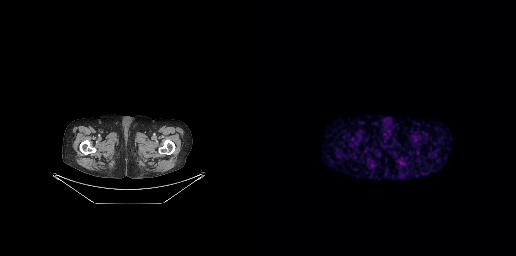
modality: PSMA PET/CT | tracer: [68Ga]Ga-PSMA-11 | view: axial
No PSMA-avid tumor lesions on this slice.